Paired axial CT (left) and PSMA PET (right), [68Ga]Ga-PSMA-11 tracer. Acquired on Siemens Biograph 64-4R TruePoint.
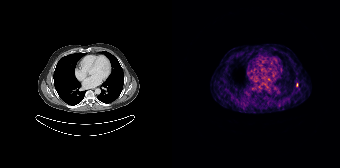
Only PSMA-avid lesion pieces thinner than 2 PET voxels on this slice (not listed).